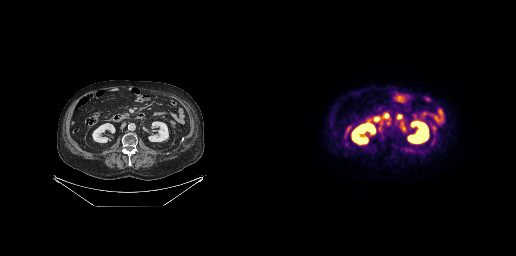
No PSMA-avid tumor lesions on this slice. Two-panel axial: CT | PSMA PET, 18F-PSMA tracer. Acquired on GE Discovery 690.